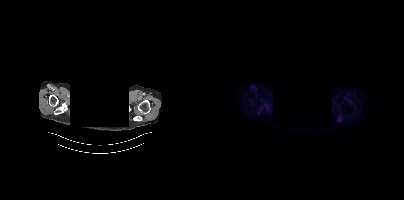
redaction: face masked with black rectangle | modality: PSMA PET/CT | tracer: 18F | view: axial
Coordinates are pixels of the whole 404×200 image, on the PET (right) panel. PSMA-avid tumor lesion bounding box (x0,y0,x1,y1): [337,117,341,121].